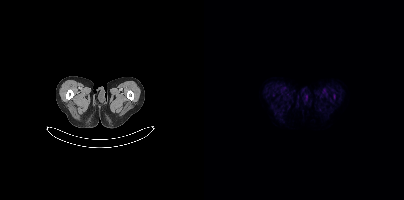
{"modality":"PSMA PET/CT","view":"axial","tracer":"18F-PSMA","image_size":[404,200],"boxes_on":"pet_panel","coord_format":"x0,y0,x1,y1","psma_avid_lesions":false}